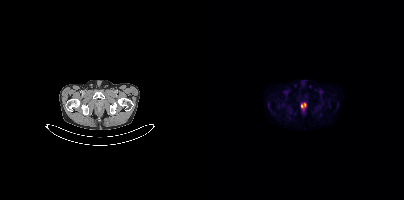
Paired axial CT (left) and PSMA PET (right), [18F]PSMA-1007 tracer. Coordinates are pixels of the whole 404×200 image, on the PET (right) panel. PSMA-avid tumor lesion bounding box (x1, y1, x2, y2): x1=301 y1=103 x2=306 y2=108.